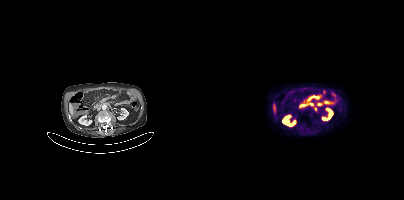
Coordinates are pixels of the whole 404×200 image, on the PET (right) panel. PSMA-avid tumor lesion bounding box (x1, y1, x2, y2): x1=307 y1=95 x2=320 y2=101.